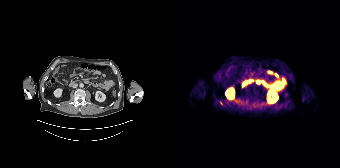
Only PSMA-avid lesion pieces thinner than 2 PET voxels on this slice (not listed).